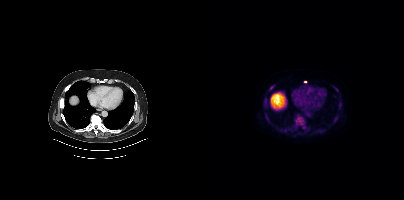
{"modality":"PSMA PET/CT","view":"axial","tracer":"18F-PSMA","image_size":[404,200],"boxes_on":"pet_panel","coord_format":"x0,y0,x1,y1","lesion_bboxes":[[294,116,308,130],[333,86,338,92],[338,103,342,107],[323,128,326,132],[270,85,274,90],[264,104,267,108]],"small_foci_centers":[[335,119],[294,129],[289,128],[285,130],[265,101],[305,81]]}